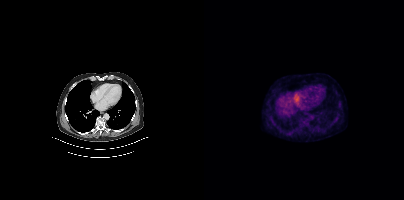
{"modality":"PSMA PET/CT","view":"axial","tracer":"[18F]PSMA-1007","image_size":[404,200],"boxes_on":"pet_panel","coord_format":"x0,y0,x1,y1","psma_avid_lesions":false}